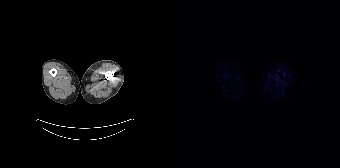
No PSMA-avid tumor lesions on this slice.